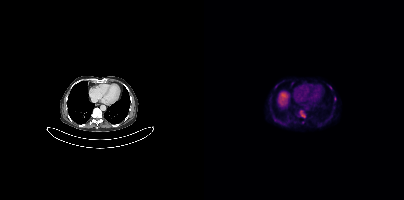
Coordinates are pixels of the whole 404×200 image, on the PET (right) panel. PSMA-avid tumor lesion bounding boxes (x0, y0)-(x1, y1): (300, 111)-(305, 117) | (274, 119)-(281, 123).